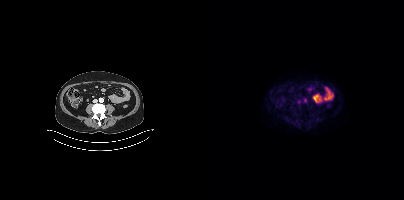
Findings: Negative for PSMA-avid disease on this slice.
- Left: CT. Right: PSMA PET, same axial level, [18F]PSMA-1007 tracer
- slice 141 of 393
- PET matrix 200×200, 4.1 mm in-plane voxel size